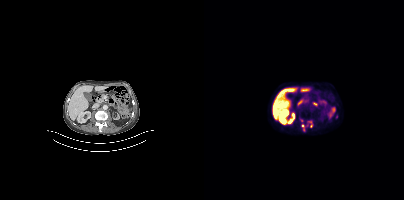
{"image_size":[404,200],"boxes_on":"pet_panel","coord_format":"x0,y0,x1,y1","lesion_bboxes":[[302,120,312,131]],"small_foci_centers":[[301,119]],"modality":"PSMA PET/CT","view":"axial","tracer":"18F"}